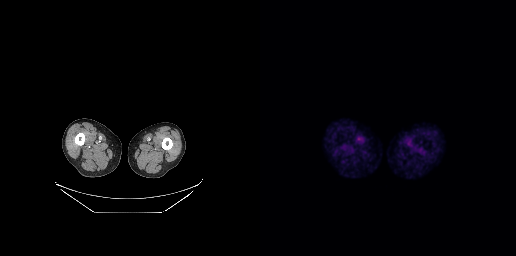
No tumor lesions annotated on this slice.